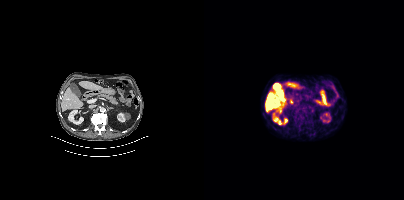
Technique: Two-panel axial: CT | PSMA PET, 18F tracer. PET matrix 200×200, 4.1 mm in-plane voxel size.
Findings: Negative for PSMA-avid disease on this slice.